Paired axial CT (left) and PSMA PET (right), 68Ga tracer. Acquired on GE Discovery 690. PET matrix 256×256, 2.7 mm in-plane voxel size.
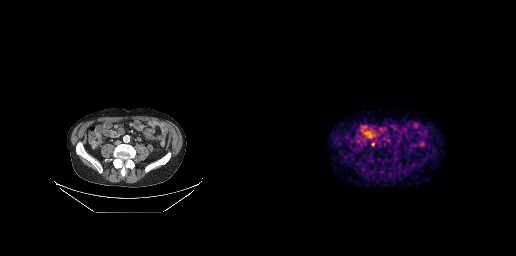
Coordinates are pixels of the whole 516×256 image, on the PET (right) panel. Small PSMA-avid focus (2 to 4 PET voxels across) near (center x, center y): (372, 144).